modality: PSMA PET/CT | tracer: [18F]PSMA-1007 | view: axial
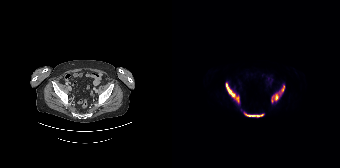
Coordinates are pixels of the whole 340×168 image, on the PET (right) panel. PSMA-avid tumor lesion bounding boxes (x0, y0)-(x1, y1): (225, 82)-(239, 103) | (271, 85)-(284, 103) | (244, 112)-(264, 117).